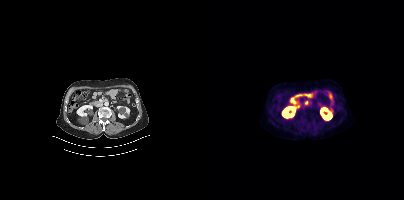
{"image_size":[404,200],"boxes_on":"pet_panel","coord_format":"x0,y0,x1,y1","psma_avid_lesions":false,"modality":"PSMA PET/CT","view":"axial","tracer":"18F"}